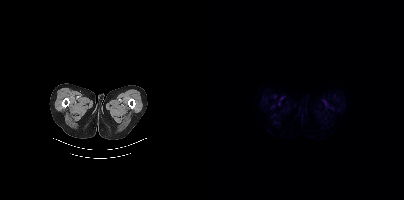
- Left: CT. Right: PSMA PET, same axial level, [18F]PSMA-1007 tracer
Findings: No PSMA-avid tumor lesions on this slice.